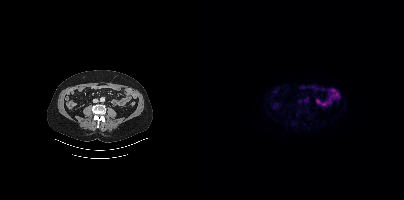
Findings: No PSMA-avid tumor lesions on this slice.
Technique: Left: CT. Right: PSMA PET, same axial level, 18F-PSMA tracer. PET matrix 200×200, 4.1 mm in-plane voxel size.